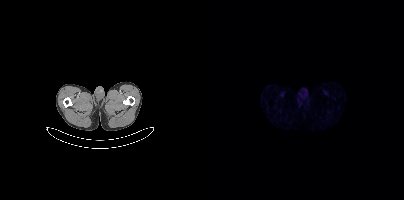
modality: PSMA PET/CT | tracer: 68Ga | view: axial | PET matrix: 200×200
This slice has no annotated PSMA-avid lesion.